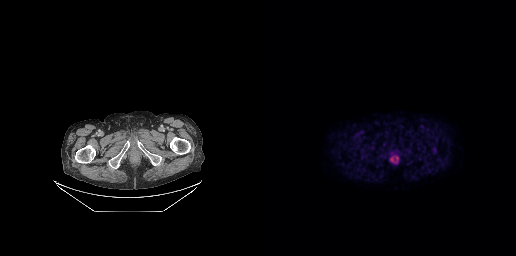
{"image_size":[516,256],"boxes_on":"pet_panel","coord_format":"x0,y0,x1,y1","psma_avid_lesions":false,"modality":"PSMA PET/CT","view":"axial","tracer":"18F-PSMA"}